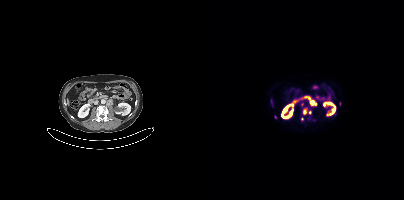
{"modality":"PSMA PET/CT","view":"axial","tracer":"18F","image_size":[404,200],"boxes_on":"pet_panel","coord_format":"x0,y0,x1,y1","partial":true,"lesion_bboxes":[[310,101,316,105]],"small_foci_centers":[[302,119],[304,111],[309,112]]}